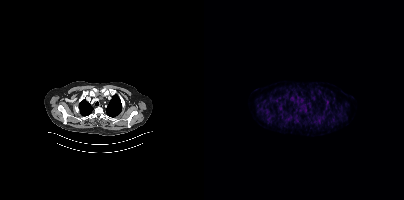
{"modality":"PSMA PET/CT","view":"axial","tracer":"18F-PSMA","image_size":[404,200],"boxes_on":"pet_panel","coord_format":"x0,y0,x1,y1","psma_avid_lesions":false}